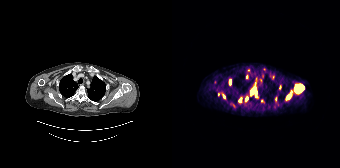
Coordinates are pixels of the whole 340×168 image, on the PET (right) panel. (showing 10 of 16 foci) PSMA-avid tumor lesion bounding boxes (x0,y0,x1,y1): [295,85,304,92]; [250,88,256,95]; [229,80,230,84]. Small PSMA-avid foci (2 to 4 PET voxels across) near (center x, center y): (240, 99); (246, 98); (246, 77); (275, 98); (255, 95); (261, 100); (287, 96). Left: CT. Right: PSMA PET, same axial level, [68Ga]Ga-PSMA-11 tracer. Acquired on Siemens Biograph 64-4R TruePoint. Slice position z = -306 mm. PET matrix 168×168, 4.1 mm in-plane voxel size.